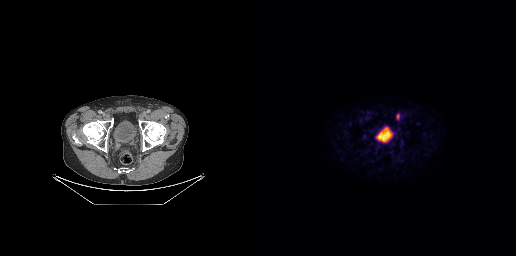
Coordinates are pixels of the whole 516×256 image, on the PET (right) panel. Small PSMA-avid focus (2 to 4 PET voxels across) near (center x, center y): (397, 116).
modality: PSMA PET/CT | tracer: 18F-PSMA | view: axial